modality: PSMA PET/CT | tracer: 18F-PSMA | view: axial | PET matrix: 200×200
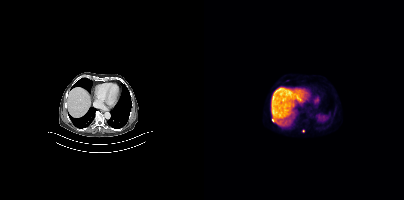
Coordinates are pixels of the whole 404×200 image, on the PET (right) panel. (showing 1 of 3 foci) Small PSMA-avid focus (2 to 4 PET voxels across) near (center x, center y): (303, 131).